- Left: CT. Right: PSMA PET, same axial level, 18F-PSMA tracer
- slice 78 of 415
- PET matrix 200×200, 4.1 mm in-plane voxel size
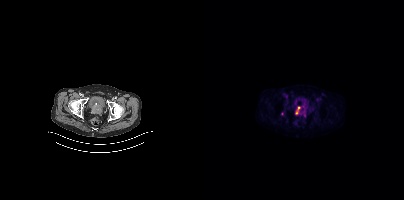
Findings: Coordinates are pixels of the whole 404×200 image, on the PET (right) panel. PSMA-avid tumor lesion bounding box (x1, y1, x2, y2): x1=295 y1=106 x2=300 y2=114.